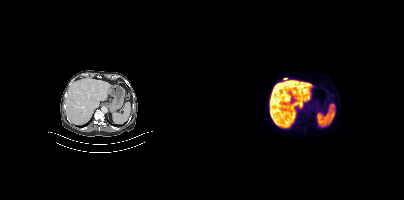
Coordinates are pixels of the whole 404×200 image, on the PET (right) panel. Small PSMA-avid focus (2 to 4 PET voxels across) near (center x, center y): (285, 78).